modality: PSMA PET/CT | tracer: 68Ga-PSMA | view: axial
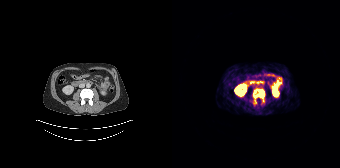
Coordinates are pixels of the whole 340×168 image, on the PET (right) panel. PSMA-avid tumor lesion bounding box (x0,y0,x1,y1): [254,89,264,98].